modality: PSMA PET/CT | tracer: 68Ga-PSMA | view: axial | PET matrix: 200×200
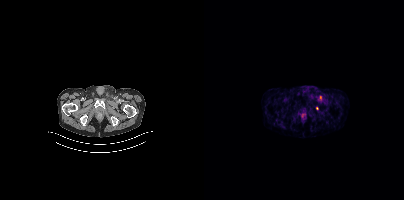
Coordinates are pixels of the whole 404×200 image, on the PET (right) panel. (showing 1 of 2 foci) Small PSMA-avid focus (2 to 4 PET voxels across) near (center x, center y): (320, 97).